Left: CT. Right: PSMA PET, same axial level, [18F]PSMA-1007 tracer. Acquired on Siemens Biograph mCT Flow 20. Slice 308 of 423. PET matrix 200×200, 4.1 mm in-plane voxel size.
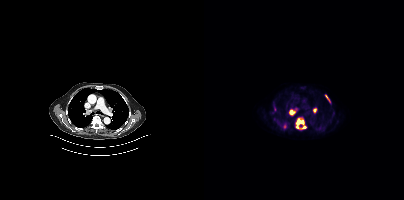
Coordinates are pixels of the whole 404×200 image, on the PET (right) panel. PSMA-avid tumor lesion bounding boxes (x1, y1, x2, y2): x1=296 y1=118 x2=305 y2=129 | x1=289 y1=110 x2=295 y2=114 | x1=313 y1=108 x2=316 y2=112 | x1=325 y1=95 x2=330 y2=102. Small PSMA-avid foci (2 to 4 PET voxels across) near (center x, center y): (274, 108) | (284, 126).